Left: CT. Right: PSMA PET, same axial level, 18F-PSMA tracer. Face de-identified by blanking a block of the head.
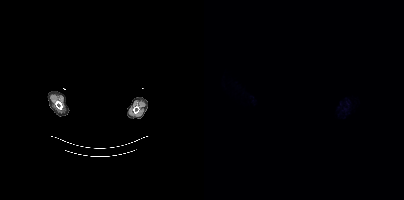
No PSMA-avid tumor lesions on this slice.